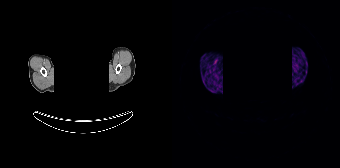
Technique: Two-panel axial: CT | PSMA PET, [68Ga]Ga-PSMA-11 tracer. slice position z = 1706 mm.
Note: The face region was removed for patient privacy by blanking a rectangle over the head.
Findings: No tumor lesions annotated on this slice.